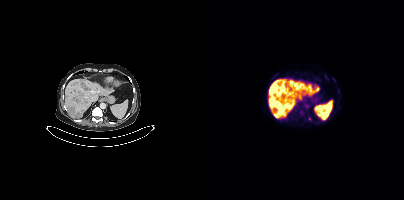
- Left: CT. Right: PSMA PET, same axial level, 18F tracer
- slice position z = -1179 mm
- PET matrix 200×200, 4.1 mm in-plane voxel size
Findings: Coordinates are pixels of the whole 404×200 image, on the PET (right) panel. PSMA-avid tumor lesion bounding boxes (x1, y1, x2, y2): x1=276 y1=82 x2=281 y2=87 / x1=269 y1=89 x2=273 y2=94 / x1=277 y1=111 x2=281 y2=115. Small PSMA-avid foci (2 to 4 PET voxels across) near (center x, center y): (301, 111) / (309, 118).